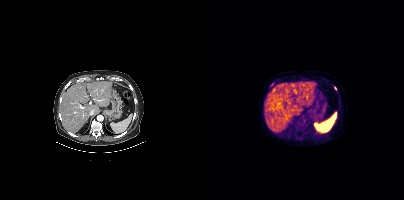
Two-panel axial: CT | PSMA PET, 18F-PSMA tracer. Acquired on Siemens Biograph mCT Flow 20. Coordinates are pixels of the whole 404×200 image, on the PET (right) panel. Small PSMA-avid foci (2 to 4 PET voxels across) near (center x, center y): (271, 84), (335, 88).